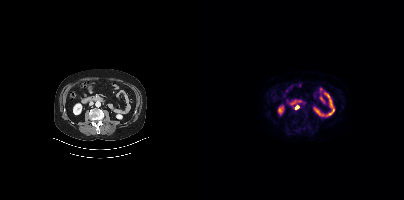
{"image_size":[404,200],"boxes_on":"pet_panel","coord_format":"x0,y0,x1,y1","lesion_bboxes":[[293,106,298,108]],"modality":"PSMA PET/CT","view":"axial","tracer":"18F"}